Technique: Left: CT. Right: PSMA PET, same axial level, 18F-PSMA tracer. acquired on Siemens Biograph mCT Flow 20. PET matrix 200×200, 4.1 mm in-plane voxel size.
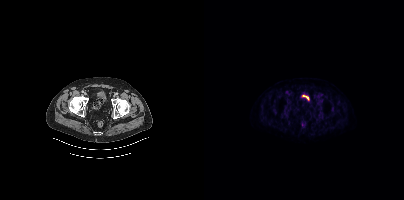
Findings: Coordinates are pixels of the whole 404×200 image, on the PET (right) panel. PSMA-avid tumor lesion bounding box (x0, y0)-(x1, y1): (319, 113)-(322, 117). Small PSMA-avid foci (2 to 4 PET voxels across) near (center x, center y): (286, 107) / (289, 109).